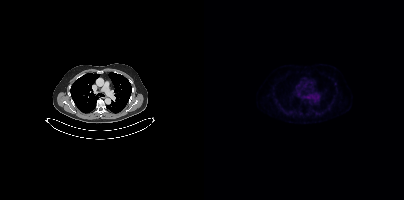
modality: PSMA PET/CT | tracer: [68Ga]Ga-PSMA-11 | view: axial | PET matrix: 200×200
Coordinates are pixels of the whole 404×200 image, on the PET (right) panel. Small PSMA-avid focus (2 to 4 PET voxels across) near (center x, center y): (335, 83).